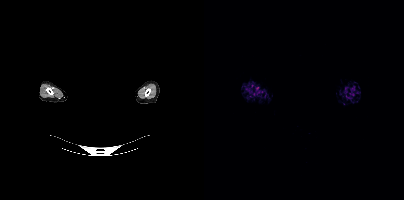
Head region blanked for anonymization (face removed). Left: CT. Right: PSMA PET, same axial level, 18F-PSMA tracer. Acquired on Siemens Biograph mCT Flow 20. No tumor lesions annotated on this slice.